- Left: CT. Right: PSMA PET, same axial level, [18F]PSMA-1007 tracer
- PET matrix 200×200, 4.1 mm in-plane voxel size
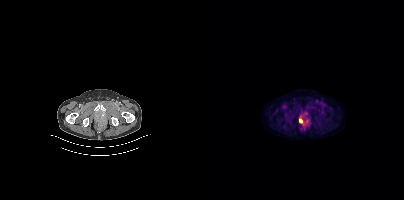
Findings: Coordinates are pixels of the whole 404×200 image, on the PET (right) panel. Small PSMA-avid focus (2 to 4 PET voxels across) near (center x, center y): (300, 120).